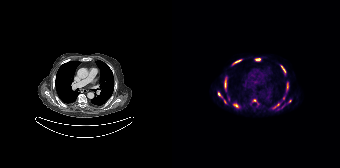
Findings: Coordinates are pixels of the whole 340×168 image, on the PET (right) panel. (showing 12 of 13 foci) PSMA-avid tumor lesion bounding boxes (x0,y0,x1,y1): [224,77,226,89]; [233,103,238,107]; [233,59,241,64]; [281,65,285,72]; [273,103,279,108]; [255,58,260,60]; [218,92,221,96]; [287,84,288,88]. Small PSMA-avid foci (2 to 4 PET voxels across) near (center x, center y): (254, 100); (283, 98); (290, 101); (224, 101).
- Paired axial CT (left) and PSMA PET (right), [18F]PSMA-1007 tracer
- acquired on Siemens Biograph 64-4R TruePoint